modality: PSMA PET/CT | tracer: [18F]PSMA-1007 | view: axial | PET matrix: 168×168
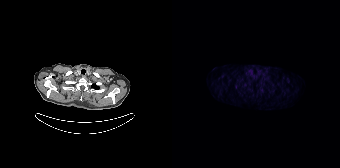
Coordinates are pixels of the whole 340×168 image, on the PET (right) panel. Small PSMA-avid focus (2 to 4 PET voxels across) near (center x, center y): (235, 86).